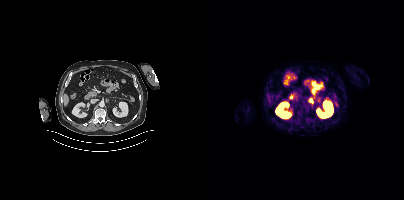
Technique: Paired axial CT (left) and PSMA PET (right), 68Ga-PSMA tracer. PET matrix 200×200, 4.1 mm in-plane voxel size.
Findings: This slice has no annotated PSMA-avid lesion.